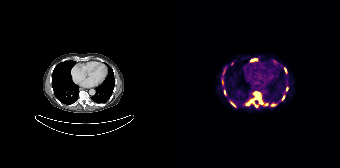
Coordinates are pixels of the whole 340×168 image, on the PET (right) panel. (showing 11 of 13 foci) PSMA-avid tumor lesion bounding boxes (x1, y1, x2, y2): x1=256 y1=92 x2=260 y2=100 | x1=284 y1=68 x2=286 y2=72 | x1=224 y1=90 x2=225 y2=94 | x1=231 y1=102 x2=235 y2=106. Small PSMA-avid foci (2 to 4 PET voxels across) near (center x, center y): (252, 60) | (283, 97) | (260, 103) | (272, 104) | (286, 88) | (248, 104) | (256, 106). Paired axial CT (left) and PSMA PET (right), [68Ga]Ga-PSMA-11 tracer. Slice position z = -468 mm. PET matrix 168×168, 4.1 mm in-plane voxel size.